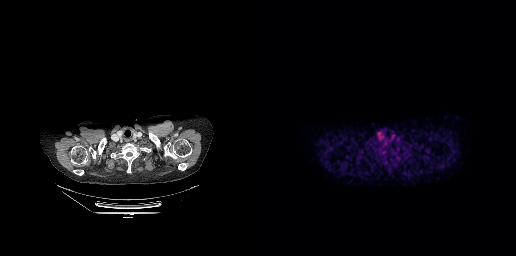
Coordinates are pixels of the whole 516×256 image, on the PET (right) panel. Small PSMA-avid focus (2 to 4 PET voxels across) near (center x, center y): (379, 152). Left: CT. Right: PSMA PET, same axial level, [18F]PSMA-1007 tracer. Acquired on GE Discovery 690. Slice position z = -111 mm. PET matrix 256×256, 2.7 mm in-plane voxel size.